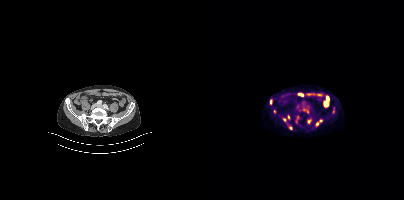
Coordinates are pixels of the whole 404×200 image, on the PET (right) panel. PSMA-avid tumor lesion bounding boxes (partial; 3 more foci not listed):
| # | x0 | y0 | x1 | y1 |
|---|---|---|---|---|
| 1 | 288 | 115 | 289 | 119 |
Small PSMA-avid foci (2 to 4 PET voxels across) near (center x, center y): (317, 123); (309, 121); (270, 101); (290, 128); (284, 119); (320, 120); (333, 111).
Left: CT. Right: PSMA PET, same axial level, 18F tracer. Slice 115 of 407.